Technique: Left: CT. Right: PSMA PET, same axial level, 18F-PSMA tracer. acquired on GE Discovery 690.
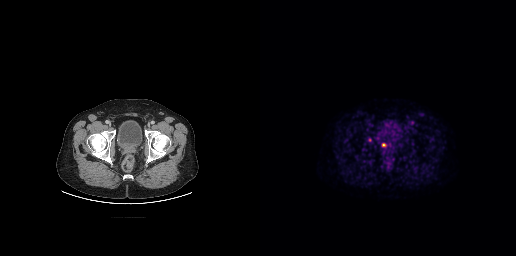
Findings: Coordinates are pixels of the whole 516×256 image, on the PET (right) panel. PSMA-avid tumor lesion bounding box (x0, y0)-(x1, y1): (382, 143)-(386, 146). Small PSMA-avid focus (2 to 4 PET voxels across) near (center x, center y): (369, 140).